Two-panel axial: CT | PSMA PET, 18F tracer. Acquired on Siemens Biograph mCT Flow 20. Slice 358 of 397. PET matrix 200×200, 4.1 mm in-plane voxel size. Privacy masking over the head, with the pixels inside a rectangle set to black.
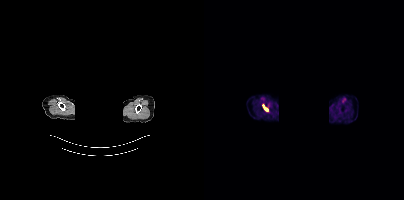
Coordinates are pixels of the whole 404×200 image, on the PET (right) panel. PSMA-avid tumor lesion bounding boxes:
| # | x0 | y0 | x1 | y1 |
|---|---|---|---|---|
| 1 | 263 | 105 | 267 | 110 |